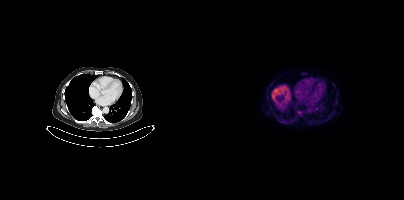
Two-panel axial: CT | PSMA PET, 18F tracer. Slice position z = -1135 mm. Coordinates are pixels of the whole 404×200 image, on the PET (right) panel. (showing 2 of 3 foci) PSMA-avid tumor lesion bounding box (x1, y1, x2, y2): x1=297 y1=111 x2=302 y2=115. Small PSMA-avid focus (2 to 4 PET voxels across) near (center x, center y): (275, 91).